modality: PSMA PET/CT | tracer: [18F]PSMA-1007 | view: axial
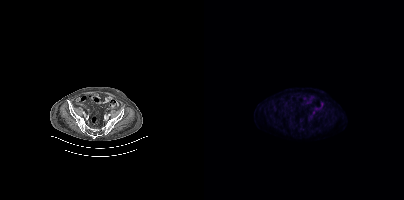
Coordinates are pixels of the whole 404×200 image, on the PET (right) panel. Small PSMA-avid focus (2 to 4 PET voxels across) near (center x, center y): (313, 111).